Left: CT. Right: PSMA PET, same axial level, 18F tracer. Slice position z = -950 mm.
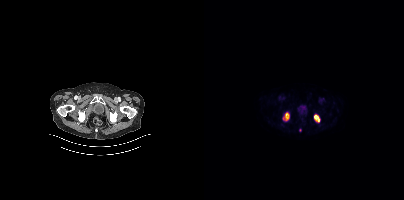
Coordinates are pixels of the whole 404×200 image, on the PET (right) panel. (showing 2 of 3 foci) PSMA-avid tumor lesion bounding boxes (x0,y0,x1,y1): [314,115,319,121], [285,113,288,119].